Two-panel axial: CT | PSMA PET, 18F tracer. Acquired on Siemens Biograph mCT Flow 20. Slice 265 of 405.
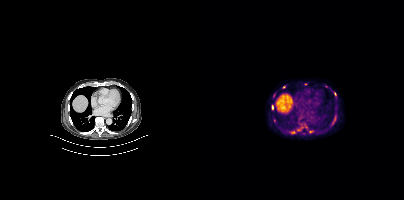
Coordinates are pixels of the whole 404×200 image, on the PET (right) panel. PSMA-avid tumor lesion bounding boxes (partial; 7 more foci not listed):
| # | x0 | y0 | x1 | y1 |
|---|---|---|---|---|
| 1 | 272 | 105 | 273 | 109 |
Small PSMA-avid foci (2 to 4 PET voxels across) near (center x, center y): (293, 132); (335, 94); (311, 131).